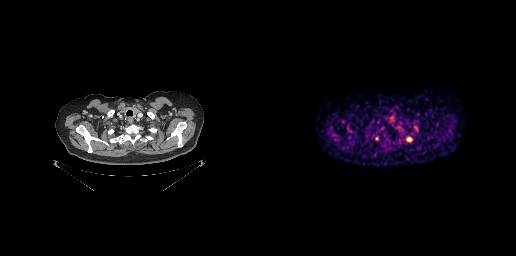
Findings: Coordinates are pixels of the whole 516×256 image, on the PET (right) panel. PSMA-avid tumor lesion bounding box (x0,y0,x1,y1): [406,137,412,141]. Small PSMA-avid focus (2 to 4 PET voxels across) near (center x, center y): (416, 128).
- Left: CT. Right: PSMA PET, same axial level, [68Ga]Ga-PSMA-11 tracer